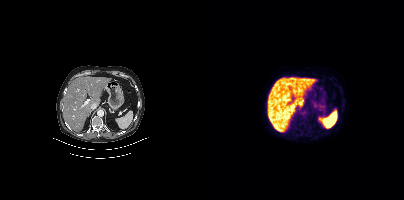
This slice has no annotated PSMA-avid lesion.